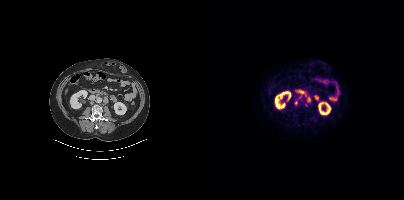
Coordinates are pixels of the whole 404×200 image, on the PET (right) panel. PSMA-avid tumor lesion bounding boxes (x1, y1, x2, y2): x1=303 y1=94 x2=310 y2=102; x1=298 y1=95 x2=301 y2=99. Small PSMA-avid focus (2 to 4 PET voxels across) near (center x, center y): (295, 102). Left: CT. Right: PSMA PET, same axial level, [18F]PSMA-1007 tracer.